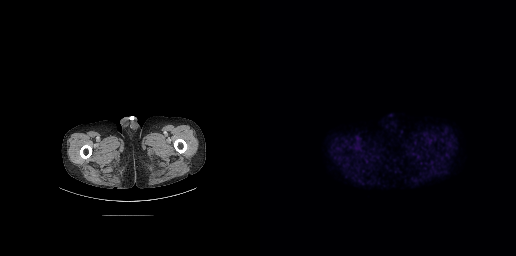
Technique: Two-panel axial: CT | PSMA PET, [18F]PSMA-1007 tracer. slice position z = -781 mm. PET matrix 256×256, 2.7 mm in-plane voxel size.
Findings: No tumor lesions annotated on this slice.